- Left: CT. Right: PSMA PET, same axial level, 68Ga tracer
- slice position z = -189 mm
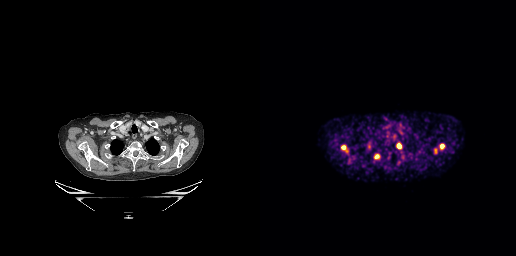
Findings: Coordinates are pixels of the whole 516×256 image, on the PET (right) panel. PSMA-avid tumor lesion bounding boxes (x1, y1, x2, y2): x1=396 y1=143 x2=401 y2=148 / x1=440 y1=144 x2=444 y2=149. Small PSMA-avid foci (2 to 4 PET voxels across) near (center x, center y): (343, 147) / (435, 150) / (369, 146) / (376, 156) / (349, 161) / (386, 119) / (353, 156).